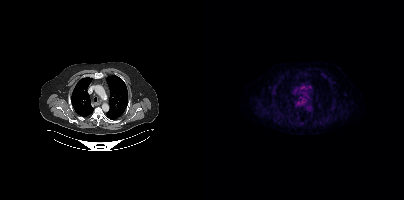
Negative for PSMA-avid disease on this slice.